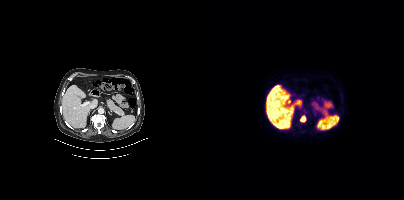
{"modality":"PSMA PET/CT","view":"axial","tracer":"18F-PSMA","image_size":[404,200],"boxes_on":"pet_panel","coord_format":"x0,y0,x1,y1","lesion_bboxes":[[300,116,305,122]]}